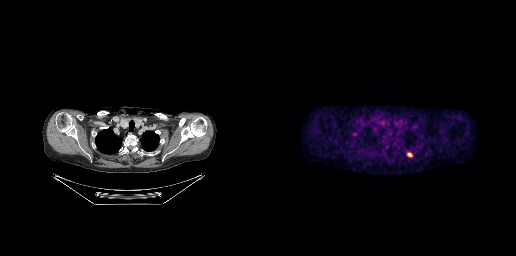
Findings: Coordinates are pixels of the whole 516×256 image, on the PET (right) panel. PSMA-avid tumor lesion bounding box (x1, y1, x2, y2): x1=407 y1=152 x2=412 y2=156.
Technique: Left: CT. Right: PSMA PET, same axial level, [18F]PSMA-1007 tracer. acquired on GE Discovery 690.